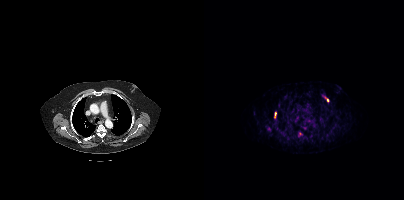
{"modality":"PSMA PET/CT","view":"axial","tracer":"68Ga-PSMA","image_size":[404,200],"boxes_on":"pet_panel","coord_format":"x0,y0,x1,y1","lesion_bboxes":[[322,95,329,102],[298,132,302,136],[274,112,276,117]],"small_foci_centers":[[304,128]]}